Technique: Two-panel axial: CT | PSMA PET, 18F-PSMA tracer. slice position z = -802 mm. PET matrix 256×256, 2.7 mm in-plane voxel size.
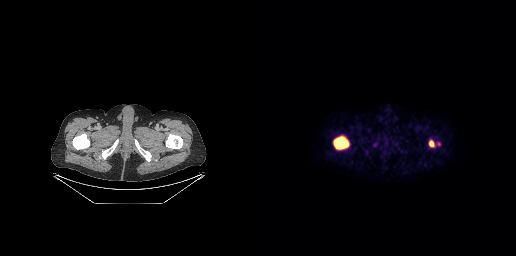
Findings: Coordinates are pixels of the whole 516×256 image, on the PET (right) panel. PSMA-avid tumor lesion bounding boxes (x0,y0,x1,y1): [333,136,349,149] [429,139,435,147]. Small PSMA-avid focus (2 to 4 PET voxels across) near (center x, center y): (439, 144).